modality: PSMA PET/CT | tracer: [18F]PSMA-1007 | view: axial | PET matrix: 168×168
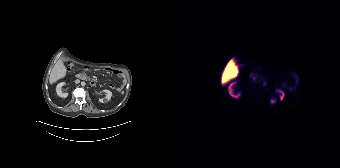
Negative for PSMA-avid disease on this slice.